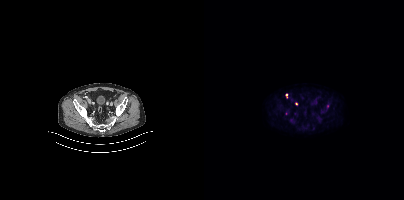
{"image_size":[404,200],"boxes_on":"pet_panel","coord_format":"x0,y0,x1,y1","partial":true,"lesion_bboxes":[],"small_foci_centers":[[327,106]],"modality":"PSMA PET/CT","view":"axial","tracer":"18F"}